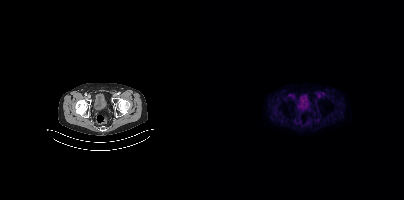
- Paired axial CT (left) and PSMA PET (right), 18F-PSMA tracer
- acquired on Siemens Biograph mCT Flow 20
Findings: No PSMA-avid tumor lesions on this slice.